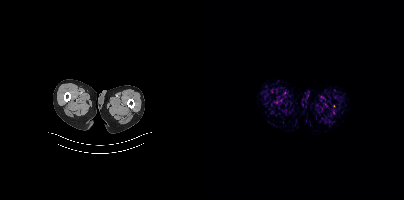
This slice has no annotated PSMA-avid lesion.